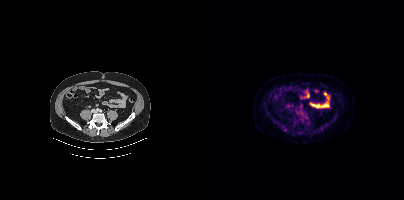
Findings: Only PSMA-avid lesion pieces thinner than 2 PET voxels on this slice (not listed).
- Paired axial CT (left) and PSMA PET (right), 18F tracer
- acquired on Siemens Biograph mCT Flow 20
- slice 179 of 454